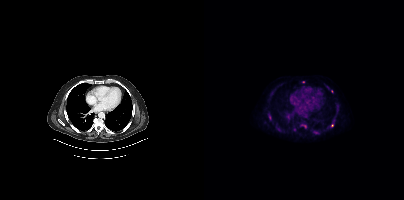
Left: CT. Right: PSMA PET, same axial level, [18F]PSMA-1007 tracer. Slice position z = -1002 mm. PET matrix 200×200, 4.1 mm in-plane voxel size.
Coordinates are pixels of the whole 404×200 image, on the PET (right) panel. PSMA-avid tumor lesion bounding boxes (partial; 3 more foci not listed):
| # | x0 | y0 | x1 | y1 |
|---|---|---|---|---|
| 1 | 269 | 115 | 271 | 120 |
| 2 | 313 | 131 | 318 | 133 |
Small PSMA-avid foci (2 to 4 PET voxels across) near (center x, center y): (331, 90); (332, 125); (304, 125).